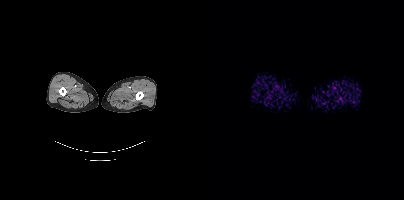
Negative for PSMA-avid disease on this slice.